- Two-panel axial: CT | PSMA PET, 18F tracer
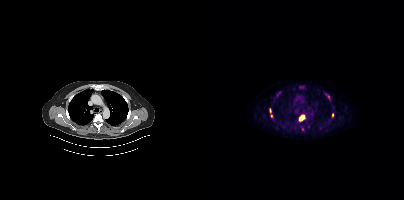
Findings: Coordinates are pixels of the whole 404×200 image, on the PET (right) panel. (showing 4 of 5 foci) PSMA-avid tumor lesion bounding boxes (x0, y0)-(x1, y1): (299, 114)-(305, 121) / (332, 113)-(333, 117). Small PSMA-avid foci (2 to 4 PET voxels across) near (center x, center y): (328, 96) / (271, 115).